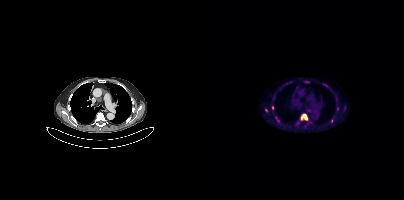
Coordinates are pixels of the whole 404×200 image, on the PET (right) panel. (showing 4 of 7 foci) PSMA-avid tumor lesion bounding box (x0, y0)-(x1, y1): (301, 114)-(307, 120). Small PSMA-avid foci (2 to 4 PET voxels across) near (center x, center y): (272, 107); (266, 110); (331, 120). Two-panel axial: CT | PSMA PET, [18F]PSMA-1007 tracer. Acquired on Siemens Biograph mCT Flow 20. Slice position z = 176 mm. PET matrix 200×200, 4.1 mm in-plane voxel size.